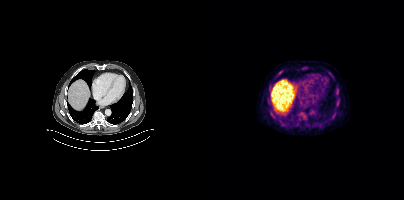
Technique: Paired axial CT (left) and PSMA PET (right), 18F-PSMA tracer. acquired on Siemens Biograph mCT Flow 20.
Findings: Coordinates are pixels of the whole 404×200 image, on the PET (right) panel. (showing 4 of 6 foci) PSMA-avid tumor lesion bounding boxes (x0, y0)-(x1, y1): (277, 71)-(281, 75) | (332, 115)-(334, 119). Small PSMA-avid foci (2 to 4 PET voxels across) near (center x, center y): (329, 72) | (337, 90).